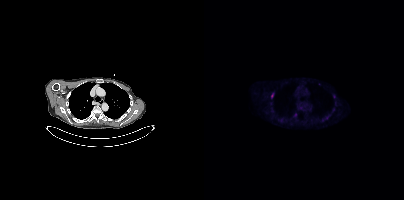
{"modality":"PSMA PET/CT","view":"axial","tracer":"18F-PSMA","image_size":[404,200],"boxes_on":"pet_panel","coord_format":"x0,y0,x1,y1","lesion_bboxes":[[271,93,273,97]],"small_foci_centers":[[326,117],[322,120],[319,83]]}